Two-panel axial: CT | PSMA PET, 18F tracer. Acquired on Siemens Biograph mCT Flow 20.
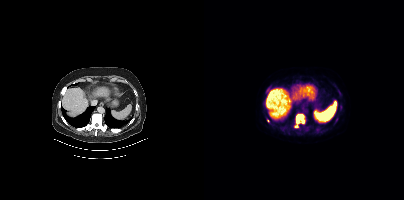
Coordinates are pixels of the whole 404×200 image, on the PET (right) panel. PSMA-avid tumor lesion bounding box (x0,y0,x1,y1): [294,113,304,128]. Small PSMA-avid foci (2 to 4 PET voxels across) near (center x, center y): (338, 90) (303, 126) (306, 128).